modality: PSMA PET/CT | tracer: 18F | view: axial
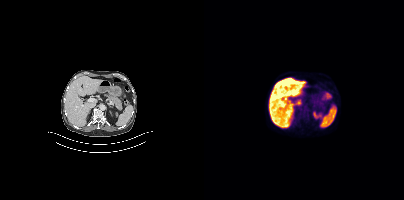
Negative for PSMA-avid disease on this slice.